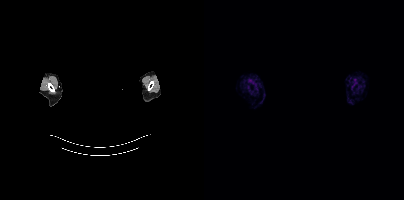
modality: PSMA PET/CT | tracer: [18F]PSMA-1007 | view: axial | redaction: facial region redacted
No PSMA-avid tumor lesions on this slice.